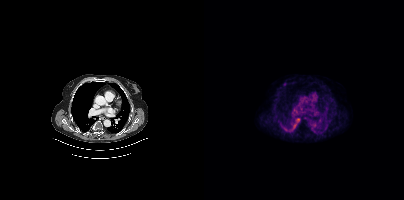
modality: PSMA PET/CT | tracer: [18F]PSMA-1007 | view: axial
Coordinates are pixels of the whole 404×200 image, on the PET (right) panel. Small PSMA-avid focus (2 to 4 PET voxels across) near (center x, center y): (284, 84).